Left: CT. Right: PSMA PET, same axial level, [18F]PSMA-1007 tracer. PET matrix 256×256, 2.7 mm in-plane voxel size.
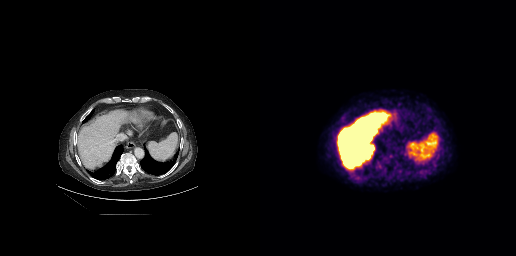
Coordinates are pixels of the whole 516×256 image, on the PET (right) panel. PSMA-avid tumor lesion bounding boxes:
| # | x0 | y0 | x1 | y1 |
|---|---|---|---|---|
| 1 | 381 | 159 | 391 | 166 |
| 2 | 393 | 160 | 394 | 164 |